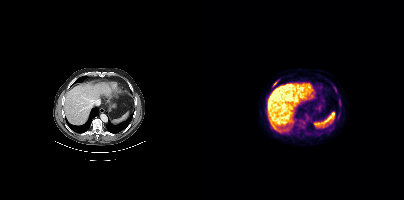
Two-panel axial: CT | PSMA PET, 18F-PSMA tracer. Slice position z = -1099 mm. Coordinates are pixels of the whole 404×200 image, on the PET (right) panel. (showing 2 of 3 foci) PSMA-avid tumor lesion bounding boxes (x1, y1, x2, y2): x1=273 y1=82 x2=276 y2=86 / x1=333 y1=85 x2=335 y2=89.